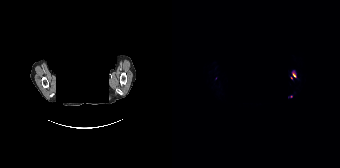
Face de-identified by blanking a block of the head. Left: CT. Right: PSMA PET, same axial level, 18F-PSMA tracer.
Coordinates are pixels of the whole 340×168 image, on the PET (right) panel. PSMA-avid tumor lesion bounding boxes (partial; 2 more foci not listed):
| # | x0 | y0 | x1 | y1 |
|---|---|---|---|---|
| 1 | 290 | 71 | 296 | 79 |